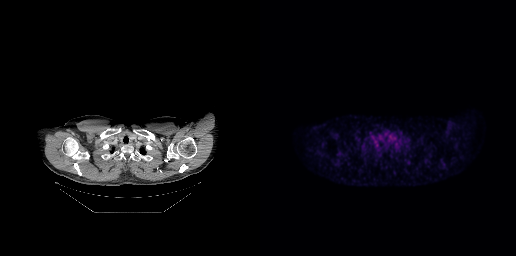
Negative for PSMA-avid disease on this slice. Left: CT. Right: PSMA PET, same axial level, [18F]PSMA-1007 tracer. PET matrix 256×256, 2.7 mm in-plane voxel size.